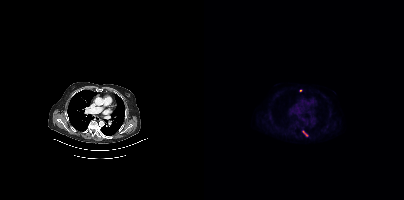
{"modality":"PSMA PET/CT","view":"axial","tracer":"18F","image_size":[404,200],"boxes_on":"pet_panel","coord_format":"x0,y0,x1,y1","lesion_bboxes":[[303,131,307,135]],"small_foci_centers":[[300,90]]}